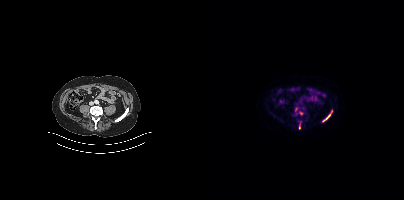
Technique: Two-panel axial: CT | PSMA PET, 18F-PSMA tracer. PET matrix 200×200, 4.1 mm in-plane voxel size.
Findings: Coordinates are pixels of the whole 404×200 image, on the PET (right) panel. PSMA-avid tumor lesion bounding box (x0,y0,x1,y1): [323,114,330,121]. Small PSMA-avid focus (2 to 4 PET voxels across) near (center x, center y): (299, 127).